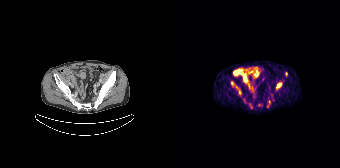
Technique: Left: CT. Right: PSMA PET, same axial level, [68Ga]Ga-PSMA-11 tracer. PET matrix 168×168, 4.1 mm in-plane voxel size.
Findings: Coordinates are pixels of the whole 340×168 image, on the PET (right) panel. (showing 3 of 6 foci) PSMA-avid tumor lesion bounding box (x1, y1, x2, y2): x1=276 y1=83 x2=281 y2=88. Small PSMA-avid foci (2 to 4 PET voxels across) near (center x, center y): (232, 83); (239, 92).